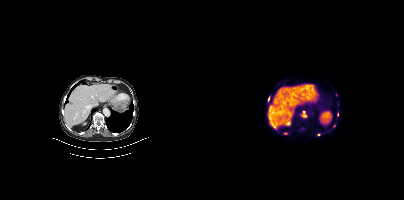
modality: PSMA PET/CT | tracer: [68Ga]Ga-PSMA-11 | view: axial | PET matrix: 200×200
Coordinates are pixels of the whole 404×200 image, on the PET (right) panel. (showing 7 of 9 foci) PSMA-avid tumor lesion bounding boxes (x1, y1, x2, y2): x1=302 y1=111 x2=306 y2=117; x1=283 y1=132 x2=287 y2=134. Small PSMA-avid foci (2 to 4 PET voxels across) near (center x, center y): (302, 129); (318, 134); (268, 99); (337, 114); (334, 125).